modality: PSMA PET/CT | tracer: 68Ga | view: axial
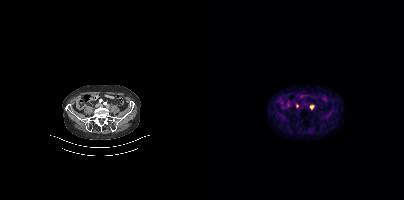
Coordinates are pixels of the whole 404×200 image, on the PET (right) panel. Small PSMA-avid foci (2 to 4 PET voxels across) near (center x, center y): (311, 107), (297, 106).